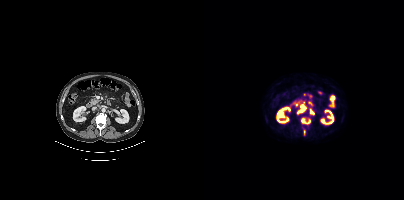
- Left: CT. Right: PSMA PET, same axial level, [18F]PSMA-1007 tracer
- acquired on Siemens Biograph mCT Flow 20
- slice 195 of 417
Findings: Coordinates are pixels of the whole 404×200 image, on the PET (right) panel. (showing 4 of 6 foci) PSMA-avid tumor lesion bounding boxes (x0,y0,x1,y1): [297,104,306,113] [310,109,314,114] [302,119,305,123]. Small PSMA-avid focus (2 to 4 PET voxels across) near (center x, center y): (309, 121).